modality: PSMA PET/CT | tracer: 18F-PSMA | view: axial | PET matrix: 200×200
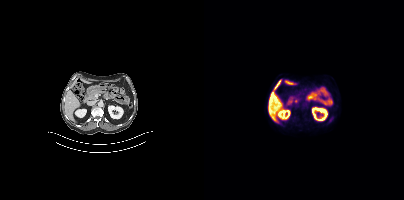
This slice has no annotated PSMA-avid lesion.